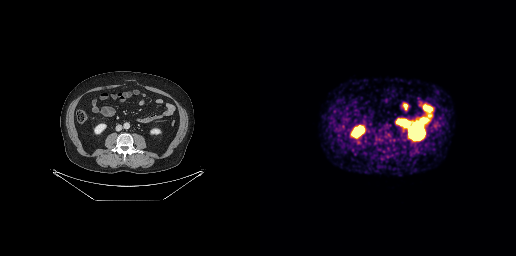
No tumor lesions annotated on this slice. Two-panel axial: CT | PSMA PET, 68Ga-PSMA tracer. Slice position z = -658 mm.